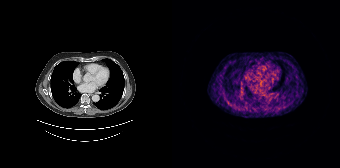
{"modality":"PSMA PET/CT","view":"axial","tracer":"68Ga-PSMA","image_size":[340,168],"boxes_on":"pet_panel","coord_format":"x0,y0,x1,y1","psma_avid_lesions":false}